- Left: CT. Right: PSMA PET, same axial level, 18F tracer
- slice 304 of 403
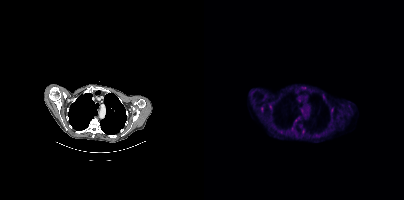
Findings: Coordinates are pixels of the whole 404×200 image, on the PET (right) panel. (showing 1 of 3 foci) Small PSMA-avid focus (2 to 4 PET voxels across) near (center x, center y): (270, 106).